Technique: Two-panel axial: CT | PSMA PET, [68Ga]Ga-PSMA-11 tracer. acquired on Siemens Biograph mCT Flow 20. PET matrix 200×200, 4.1 mm in-plane voxel size.
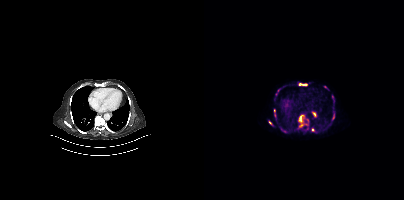
Findings: Coordinates are pixels of the whole 404×200 image, on the PET (right) panel. (showing 12 of 14 foci) PSMA-avid tumor lesion bounding boxes (x0, y0)-(x1, y1): (299, 115)-(303, 121) | (299, 83)-(305, 85) | (332, 114)-(334, 118). Small PSMA-avid foci (2 to 4 PET voxels across) near (center x, center y): (281, 128) | (313, 129) | (274, 111) | (270, 122) | (301, 125) | (274, 115) | (326, 87) | (274, 99) | (307, 119).